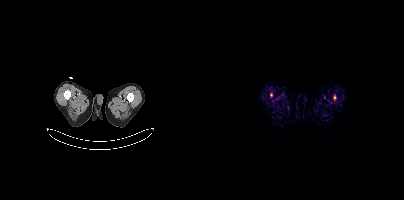
Two-panel axial: CT | PSMA PET, 18F tracer. Slice 3 of 373. Coordinates are pixels of the whole 404×200 image, on the PET (right) panel. Small PSMA-avid focus (2 to 4 PET voxels across) near (center x, center y): (334, 97).